Paired axial CT (left) and PSMA PET (right), 18F-PSMA tracer. Acquired on Siemens Biograph mCT Flow 20. Slice position z = -400 mm. PET matrix 200×200, 4.1 mm in-plane voxel size.
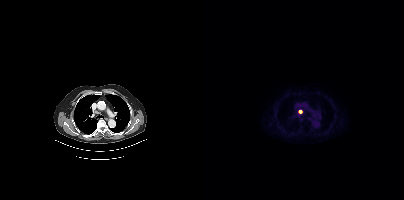
Coordinates are pixels of the whole 404×200 image, on the PET (right) panel. PSMA-avid tumor lesion bounding boxes:
| # | x0 | y0 | x1 | y1 |
|---|---|---|---|---|
| 1 | 298 | 110 | 302 | 113 |